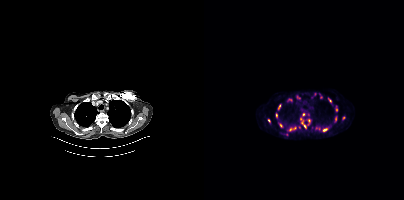
Coordinates are pixels of the whole 404×200 image, on the PET (right) panel. PSMA-avid tumor lesion bounding boxes (partial; 3 more foci not listed):
| # | x0 | y0 | x1 | y1 |
|---|---|---|---|---|
| 1 | 300 | 118 | 306 | 128 |
| 2 | 296 | 95 | 300 | 99 |
| 3 | 278 | 104 | 281 | 110 |
| 4 | 323 | 128 | 327 | 131 |
| 5 | 289 | 127 | 296 | 130 |
| 6 | 279 | 123 | 282 | 127 |
| 7 | 276 | 113 | 277 | 118 |
| 8 | 328 | 98 | 331 | 102 |
Small PSMA-avid foci (2 to 4 PET voxels across) near (center x, center y): (269, 120); (309, 120); (315, 94); (303, 114); (336, 109); (343, 117).
Left: CT. Right: PSMA PET, same axial level, 18F-PSMA tracer. PET matrix 200×200, 4.1 mm in-plane voxel size.